modality: PSMA PET/CT | tracer: 18F | view: axial
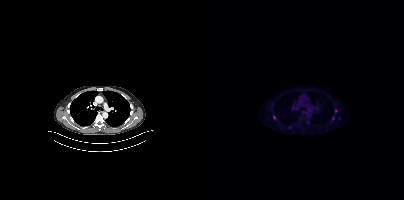
Coordinates are pixels of the whole 404×200 image, on the PET (right) panel. Small PSMA-avid foci (2 to 4 PET voxels across) near (center x, center y): (335, 110) / (274, 117) / (333, 118).